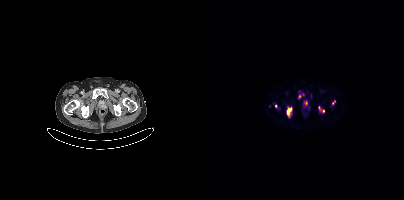
{"modality":"PSMA PET/CT","view":"axial","tracer":"18F","image_size":[404,200],"boxes_on":"pet_panel","coord_format":"x0,y0,x1,y1","partial":true,"lesion_bboxes":[[287,108,291,116],[319,107,323,112],[298,94,300,98]],"small_foci_centers":[[333,102],[306,103],[275,106]]}